Two-panel axial: CT | PSMA PET, 18F-PSMA tracer. Acquired on Siemens Biograph mCT Flow 20. PET matrix 200×200, 4.1 mm in-plane voxel size.
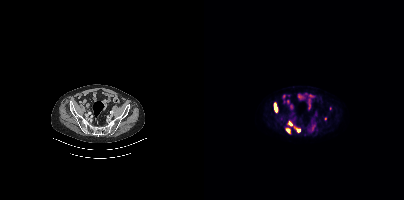
Coordinates are pixels of the whole 404×200 image, on the PET (right) panel. PSMA-avid tumor lesion bounding boxes (x1, y1, x2, y2): x1=274 y1=102 x2=277 y2=111 / x1=286 y1=128 x2=290 y2=133. Small PSMA-avid foci (2 to 4 PET voxels across) near (center x, center y): (290, 123) / (298, 130) / (330, 108).